An anonymization step blacked out a rectangle in this scan.
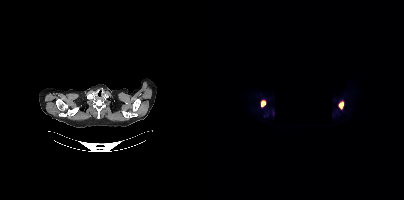
Coordinates are pixels of the whole 404×200 image, on the PET (right) panel. PSMA-avid tumor lesion bounding boxes (x1, y1, x2, y2): x1=338 y1=101 x2=343 y2=109 / x1=261 y1=100 x2=266 y2=107.